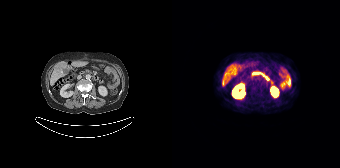
Coordinates are pixels of the whole 340×168 image, on the PET (right) panel. Small PSMA-avid focus (2 to 4 PET voxels across) near (center x, center y): (223, 83). Paired axial CT (left) and PSMA PET (right), 68Ga tracer. Acquired on Siemens Biograph 64-4R TruePoint. PET matrix 168×168, 4.1 mm in-plane voxel size.